- Left: CT. Right: PSMA PET, same axial level, 18F tracer
- acquired on Siemens Biograph mCT Flow 20
- PET matrix 200×200, 4.1 mm in-plane voxel size
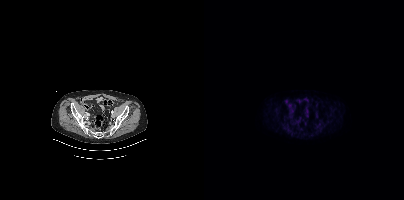
Findings: This slice has no annotated PSMA-avid lesion.